Paired axial CT (left) and PSMA PET (right), 18F tracer. Acquired on Siemens Biograph mCT Flow 20. Slice 28 of 367.
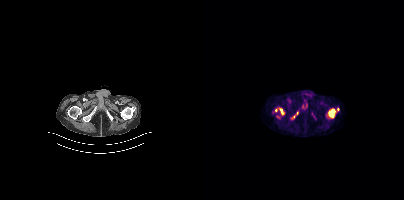
Coordinates are pixels of the whole 404×200 image, on the PET (right) panel. PSMA-avid tumor lesion bounding boxes:
| # | x0 | y0 | x1 | y1 |
|---|---|---|---|---|
| 1 | 279 | 108 | 284 | 114 |
| 2 | 292 | 114 | 296 | 118 |
Small PSMA-avid focus (2 to 4 PET voxels across) near (center x, center y): (276, 110).